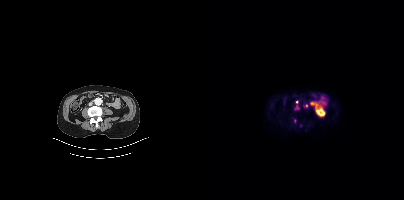
{"image_size":[404,200],"boxes_on":"pet_panel","coord_format":"x0,y0,x1,y1","lesion_bboxes":[],"small_foci_centers":[[305,105],[296,102]],"modality":"PSMA PET/CT","view":"axial","tracer":"[68Ga]Ga-PSMA-11"}